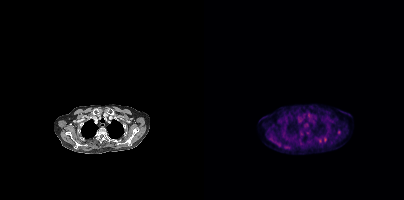
Coordinates are pixels of the whole 404×200 image, on the PET (right) panel. PSMA-avid tumor lesion bounding boxes (x0, y0)-(x1, y1): (337, 130)-(340, 134); (324, 137)-(326, 141). Small PSMA-avid foci (2 to 4 PET voxels across) near (center x, center y): (320, 140); (301, 134).